Left: CT. Right: PSMA PET, same axial level, 68Ga tracer. PET matrix 168×168, 4.1 mm in-plane voxel size.
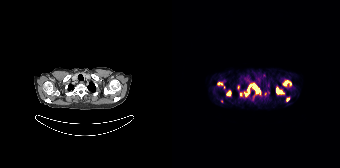
Coordinates are pixels of the whole 340×168 image, on the PET (right) panel. (showing 11 of 14 foci) PSMA-avid tumor lesion bounding boxes (x1, y1, x2, y2): x1=276 y1=87 x2=282 y2=93 / x1=227 y1=91 x2=230 y2=95 / x1=284 y1=81 x2=288 y2=85. Small PSMA-avid foci (2 to 4 PET voxels across) near (center x, center y): (257, 90) / (254, 85) / (240, 94) / (287, 99) / (218, 83) / (249, 86) / (260, 93) / (246, 94).